modality: PSMA PET/CT | tracer: 18F | view: axial | PET matrix: 200×200
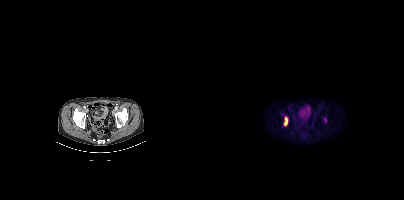
Coordinates are pixels of the whole 404×200 image, on the PET (right) panel. PSMA-avid tumor lesion bounding box (x0,y0,x1,y1): [284,120,288,124].